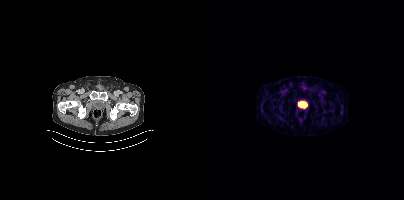
This slice has no annotated PSMA-avid lesion.